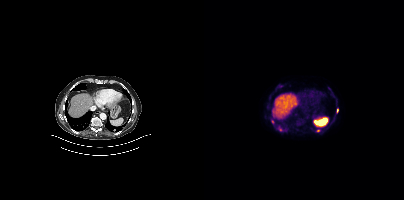
Paired axial CT (left) and PSMA PET (right), [18F]PSMA-1007 tracer. Acquired on Siemens Biograph mCT Flow 20. Coordinates are pixels of the whole 404×200 image, on the PET (right) panel. (showing 4 of 5 foci) Small PSMA-avid foci (2 to 4 PET voxels across) near (center x, center y): (280, 128) | (337, 110) | (318, 130) | (272, 121).